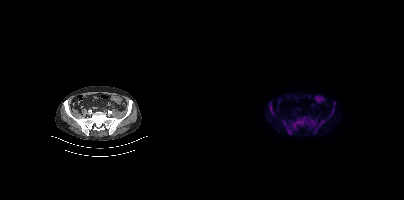
Findings: Coordinates are pixels of the whole 404×200 image, on the PET (right) panel. (showing 4 of 5 foci) PSMA-avid tumor lesion bounding boxes (x0, y0)-(x1, y1): (282, 117)-(316, 134) | (314, 119)-(324, 132) | (269, 105)-(273, 114) | (329, 110)-(333, 116).
Technique: Two-panel axial: CT | PSMA PET, 18F tracer. acquired on Siemens Biograph mCT Flow 20. slice position z = -752 mm. PET matrix 200×200, 4.1 mm in-plane voxel size.